- Left: CT. Right: PSMA PET, same axial level, 18F tracer
- PET matrix 200×200, 4.1 mm in-plane voxel size
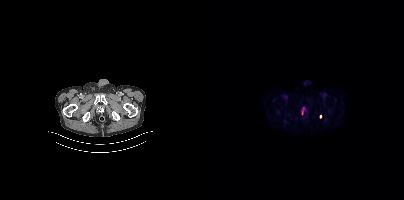
Findings: Coordinates are pixels of the whole 404×200 image, on the PET (right) panel. (showing 2 of 3 foci) Small PSMA-avid foci (2 to 4 PET voxels across) near (center x, center y): (302, 111) (320, 116).